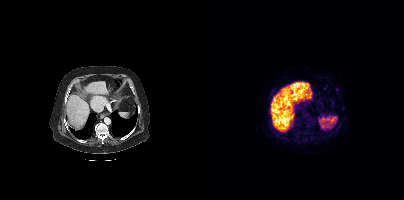
{"image_size":[404,200],"boxes_on":"pet_panel","coord_format":"x0,y0,x1,y1","psma_avid_lesions":false,"modality":"PSMA PET/CT","view":"axial","tracer":"[68Ga]Ga-PSMA-11"}